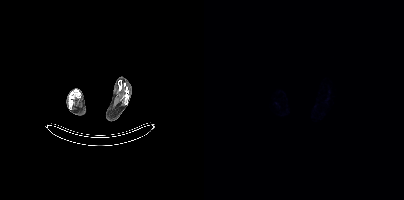
{"modality":"PSMA PET/CT","view":"axial","tracer":"18F","image_size":[404,200],"boxes_on":"pet_panel","coord_format":"x0,y0,x1,y1","psma_avid_lesions":false}